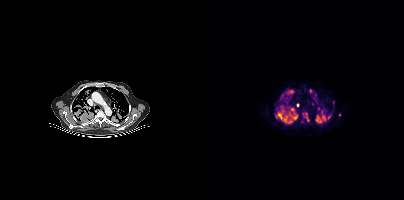
Coordinates are pixels of the whole 404×200 image, on the PET (right) panel. PSMA-avid tumor lesion bounding boxes (partial; 7 more foci not listed):
| # | x0 | y0 | x1 | y1 |
|---|---|---|---|---|
| 1 | 276 | 108 | 287 | 121 |
| 2 | 316 | 115 | 325 | 122 |
| 3 | 291 | 113 | 297 | 119 |
| 4 | 286 | 90 | 293 | 94 |
| 5 | 309 | 89 | 312 | 93 |
Small PSMA-avid foci (2 to 4 PET voxels across) near (center x, center y): (297, 105); (315, 95); (292, 109); (318, 108); (339, 114); (328, 117); (290, 121).
Paired axial CT (left) and PSMA PET (right), 18F tracer. PET matrix 200×200, 4.1 mm in-plane voxel size.